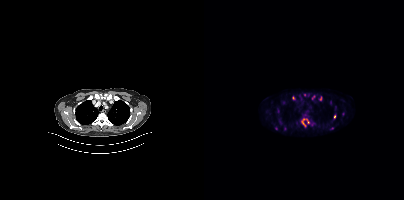
Coordinates are pixels of the whole 404×200 image, on the PET (right) panel. (showing 6 of 11 foci) PSMA-avid tumor lesion bounding boxes (x1, y1, x2, y2): x1=301 y1=118 x2=309 y2=126 | x1=333 y1=114 x2=336 y2=118. Small PSMA-avid foci (2 to 4 PET voxels across) near (center x, center y): (320, 98) | (293, 97) | (313, 97) | (332, 127).